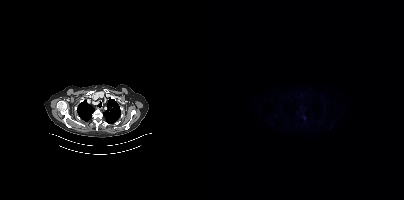
Coordinates are pixels of the whole 404×200 image, on the PET (right) panel. Small PSMA-avid focus (2 to 4 PET voxels across) near (center x, center y): (304, 117).